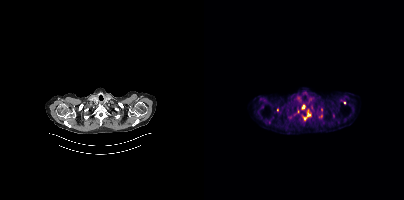
- Paired axial CT (left) and PSMA PET (right), 18F tracer
- acquired on Siemens Biograph mCT Flow 20
- PET matrix 200×200, 4.1 mm in-plane voxel size
Findings: Coordinates are pixels of the whole 404×200 image, on the PET (right) panel. (showing 4 of 6 foci) PSMA-avid tumor lesion bounding boxes (x1, y1, x2, y2): x1=303 y1=110 x2=310 y2=120 | x1=302 y1=105 x2=305 y2=109. Small PSMA-avid foci (2 to 4 PET voxels across) near (center x, center y): (277, 110) | (344, 102).